Paired axial CT (left) and PSMA PET (right), 68Ga tracer. Acquired on Siemens Biograph mCT Flow 20. Slice position z = 397 mm. PET matrix 200×200, 4.1 mm in-plane voxel size.
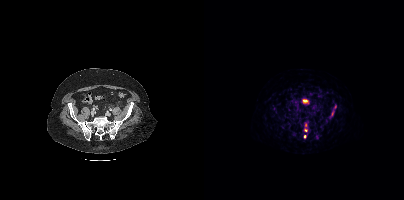
Coordinates are pixels of the whole 404×200 image, on the PET (right) panel. PSMA-avid tumor lesion bounding box (x1, y1, x2, y2): x1=331 y1=110 x2=334 y2=116. Small PSMA-avid foci (2 to 4 PET voxels across) near (center x, center y): (335, 106) / (305, 130) / (305, 136) / (305, 125).